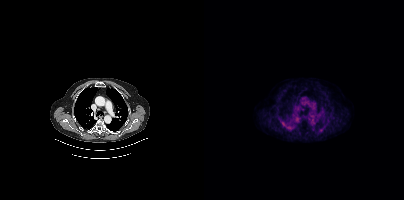
Paired axial CT (left) and PSMA PET (right), 18F-PSMA tracer. Acquired on Siemens Biograph mCT Flow 20. No tumor lesions annotated on this slice.